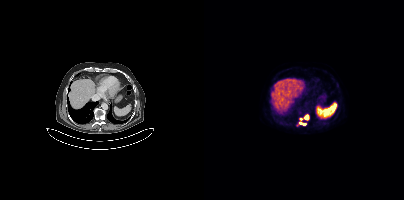
Two-panel axial: CT | PSMA PET, 18F tracer. Coordinates are pixels of the whole 404×200 image, on the PET (right) panel. (showing 2 of 3 foci) PSMA-avid tumor lesion bounding boxes (x1, y1, x2, y2): x1=305 y1=115 x2=308 y2=119 / x1=300 y1=122 x2=305 y2=124.